Technique: Left: CT. Right: PSMA PET, same axial level, [18F]PSMA-1007 tracer. slice 298 of 407. PET matrix 200×200, 4.1 mm in-plane voxel size.
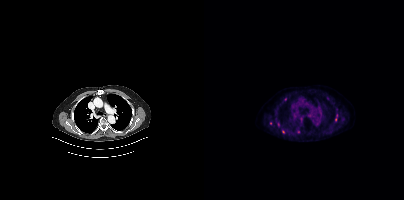
Findings: Coordinates are pixels of the whole 404×200 image, on the PET (right) panel. (showing 2 of 6 foci) Small PSMA-avid foci (2 to 4 PET voxels across) near (center x, center y): (283, 131); (270, 123).